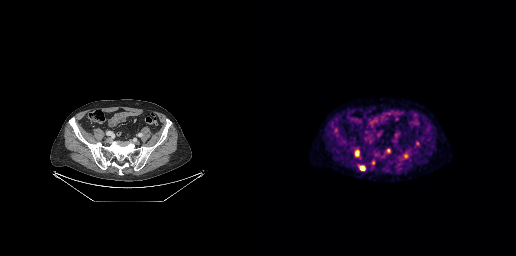
Paired axial CT (left) and PSMA PET (right), [18F]PSMA-1007 tracer. Slice position z = -742 mm.
Coordinates are pixels of the whole 516×256 image, on the PET (right) panel. PSMA-avid tumor lesion bounding boxes (partial; 1 more focus not listed):
| # | x0 | y0 | x1 | y1 |
|---|---|---|---|---|
| 1 | 355 | 150 | 359 | 156 |
Small PSMA-avid foci (2 to 4 PET voxels across) near (center x, center y): (362, 167); (373, 162); (405, 156).